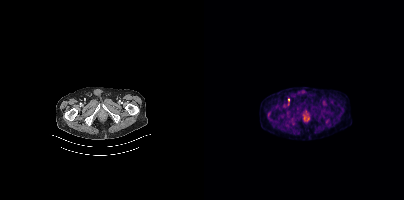
- Two-panel axial: CT | PSMA PET, [18F]PSMA-1007 tracer
Findings: Coordinates are pixels of the whole 404×200 image, on the PET (right) panel. Small PSMA-avid focus (2 to 4 PET voxels across) near (center x, center y): (288, 100).